modality: PSMA PET/CT | tracer: 18F | view: axial
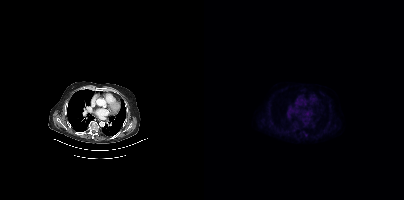
This slice has no annotated PSMA-avid lesion.